Technique: Two-panel axial: CT | PSMA PET, [68Ga]Ga-PSMA-11 tracer. acquired on GE Discovery 690. slice 54 of 263.
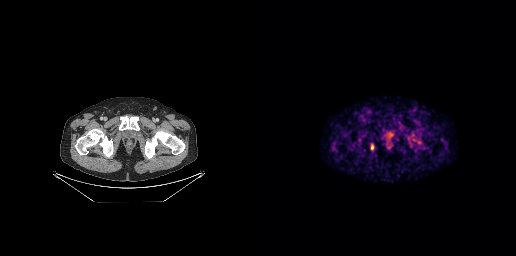
Findings: Coordinates are pixels of the whole 516×256 image, on the PET (right) panel. Small PSMA-avid focus (2 to 4 PET voxels across) near (center x, center y): (372, 147).